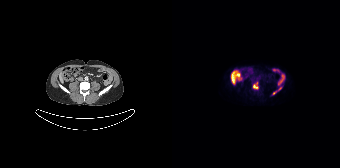
modality: PSMA PET/CT | tracer: [18F]PSMA-1007 | view: axial | PET matrix: 168×168
Coordinates are pixels of the whole 340×168 image, on the PET (right) panel. PSMA-avid tumor lesion bounding box (x0, y0)-(x1, y1): (253, 82)-(258, 89). Small PSMA-avid foci (2 to 4 PET voxels across) near (center x, center y): (274, 92); (279, 88).